Two-panel axial: CT | PSMA PET, [18F]PSMA-1007 tracer. Slice position z = -1066 mm. PET matrix 200×200, 4.1 mm in-plane voxel size.
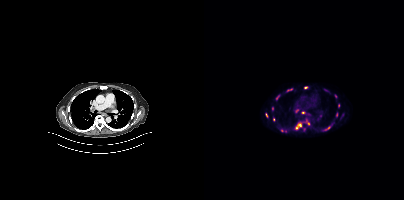
Coordinates are pixels of the whole 404×200 image, on the PET (right) panel. PSMA-avid tumor lesion bounding boxes (partial; 4 more foci not listed):
| # | x0 | y0 | x1 | y1 |
|---|---|---|---|---|
| 1 | 295 | 123 | 302 | 129 |
| 2 | 323 | 126 | 330 | 130 |
| 3 | 287 | 88 | 292 | 91 |
| 4 | 276 | 95 | 279 | 99 |
| 5 | 265 | 113 | 267 | 117 |
Small PSMA-avid foci (2 to 4 PET voxels across) near (center x, center y): (296, 110); (305, 87); (336, 114); (273, 119); (338, 105); (272, 108); (303, 112); (282, 130); (304, 129); (335, 96).